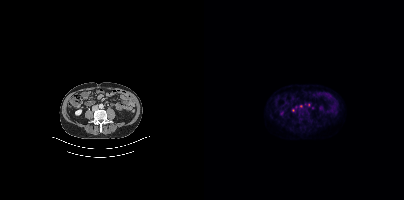
Left: CT. Right: PSMA PET, same axial level, 18F tracer. Slice 151 of 427. PET matrix 200×200, 4.1 mm in-plane voxel size. Coordinates are pixels of the whole 404×200 image, on the PET (right) panel. Small PSMA-avid focus (2 to 4 PET voxels across) near (center x, center y): (300, 105).